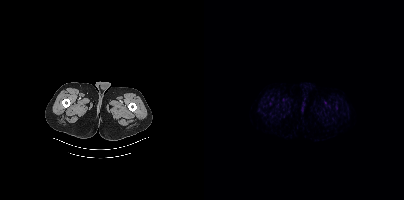
Findings: No tumor lesions annotated on this slice.
- Paired axial CT (left) and PSMA PET (right), [18F]PSMA-1007 tracer
- acquired on Siemens Biograph mCT Flow 20
- slice position z = -1525 mm
- PET matrix 200×200, 4.1 mm in-plane voxel size